modality: PSMA PET/CT | tracer: 18F-PSMA | view: axial
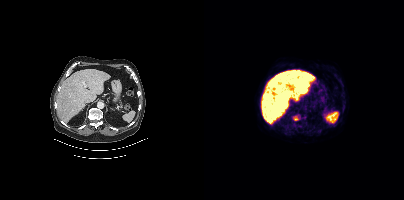
Coordinates are pixels of the whole 404×200 image, on the PET (right) panel. Small PSMA-avid focus (2 to 4 PET voxels across) near (center x, center y): (295, 119).